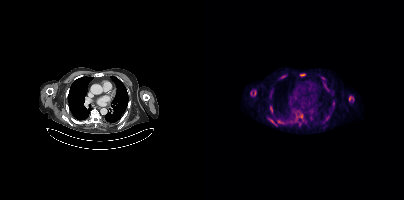
- Left: CT. Right: PSMA PET, same axial level, 18F tracer
- acquired on Siemens Biograph mCT Flow 20
Findings: Coordinates are pixels of the whole 404×200 image, on the PET (right) panel. PSMA-avid tumor lesion bounding boxes (x1, y1, x2, y2): x1=349 y1=96 x2=353 y2=101 | x1=270 y1=106 x2=272 y2=113 | x1=268 y1=118 x2=276 y2=125 | x1=250 y1=90 x2=255 y2=94 | x1=300 y1=74 x2=304 y2=75. Small PSMA-avid foci (2 to 4 PET voxels across) near (center x, center y): (301, 115) | (327, 118) | (278, 121).